modality: PSMA PET/CT | tracer: 18F-PSMA | view: axial
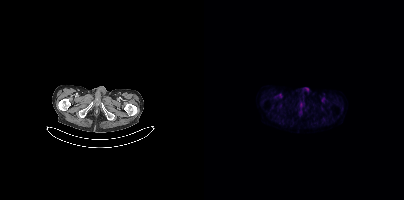
This slice has no annotated PSMA-avid lesion.